modality: PSMA PET/CT | tracer: 18F | view: axial | PET matrix: 200×200
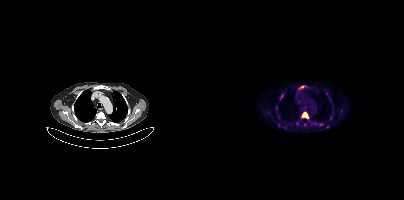
Coordinates are pixels of the whole 404×200 image, on the PET (right) panel. (showing 2 of 3 foci) PSMA-avid tumor lesion bounding box (x0, y0)-(x1, y1): (301, 112)-(308, 118). Small PSMA-avid focus (2 to 4 PET voxels across) near (center x, center y): (302, 86).